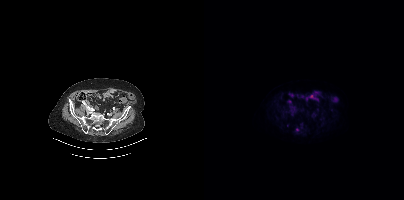
{"modality":"PSMA PET/CT","view":"axial","tracer":"18F","image_size":[404,200],"boxes_on":"pet_panel","coord_format":"x0,y0,x1,y1","lesion_bboxes":[],"small_foci_centers":[[297,129]]}